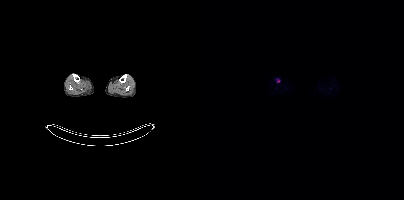
{"modality":"PSMA PET/CT","view":"axial","tracer":"18F","image_size":[404,200],"boxes_on":"pet_panel","coord_format":"x0,y0,x1,y1","lesion_bboxes":[],"small_foci_centers":[[278,80]]}